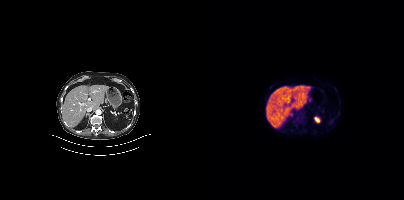
{"modality":"PSMA PET/CT","view":"axial","tracer":"18F","image_size":[404,200],"boxes_on":"pet_panel","coord_format":"x0,y0,x1,y1","psma_avid_lesions":false}